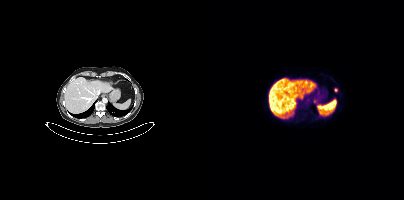
{"modality":"PSMA PET/CT","view":"axial","tracer":"18F","image_size":[404,200],"boxes_on":"pet_panel","coord_format":"x0,y0,x1,y1","lesion_bboxes":[[313,99,317,103]],"small_foci_centers":[[335,89]]}